Left: CT. Right: PSMA PET, same axial level, [18F]PSMA-1007 tracer. Slice position z = -352 mm. PET matrix 200×200, 4.1 mm in-plane voxel size.
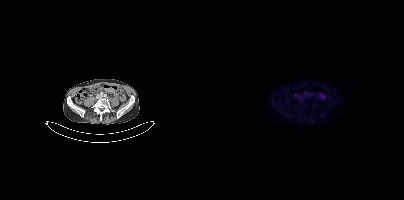
Negative for PSMA-avid disease on this slice.